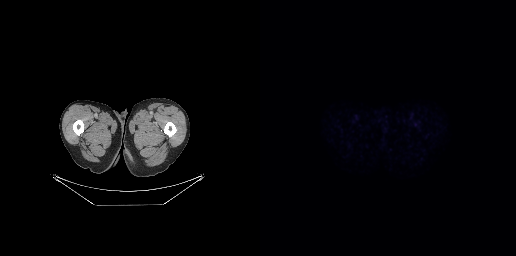
{"modality":"PSMA PET/CT","view":"axial","tracer":"[18F]PSMA-1007","image_size":[516,256],"boxes_on":"pet_panel","coord_format":"x0,y0,x1,y1","psma_avid_lesions":false}